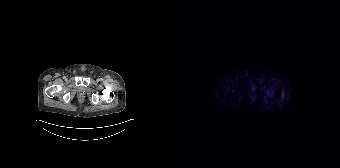
{"modality":"PSMA PET/CT","view":"axial","tracer":"18F","image_size":[340,168],"boxes_on":"pet_panel","coord_format":"x0,y0,x1,y1","psma_avid_lesions":false}